modality: PSMA PET/CT | tracer: 18F | view: axial
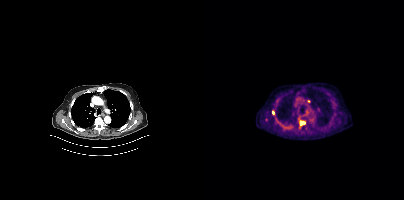
Coordinates are pixels of the whole 404×200 image, on the PET (right) panel. PSMA-avid tumor lesion bounding box (x0, y0)-(x1, y1): (299, 120)-(305, 126). Small PSMA-avid foci (2 to 4 PET voxels across) near (center x, center y): (308, 101) | (272, 112).